modality: PSMA PET/CT | tracer: 18F | view: axial | PET matrix: 200×200
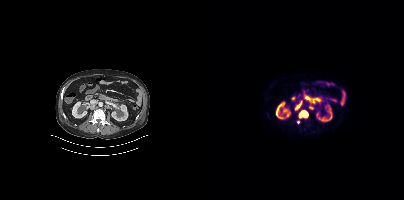
Coordinates are pixels of the whole 404×200 image, on the PET (right) panel. (showing 3 of 4 foci) PSMA-avid tumor lesion bounding boxes (x0, y0)-(x1, y1): (299, 110)-(308, 118) | (295, 101)-(302, 110). Small PSMA-avid focus (2 to 4 PET voxels across) near (center x, center y): (298, 122).